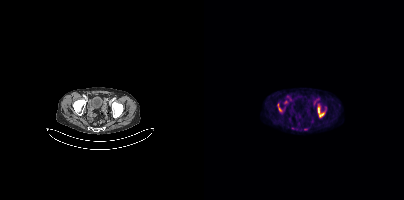
Technique: Two-panel axial: CT | PSMA PET, 18F-PSMA tracer. slice position z = -882 mm. PET matrix 200×200, 4.1 mm in-plane voxel size.
Findings: Coordinates are pixels of the whole 404×200 image, on the PET (right) panel. (showing 2 of 3 foci) PSMA-avid tumor lesion bounding boxes (x0,y0,x1,y1): [317,106,325,117] [278,104,281,111].